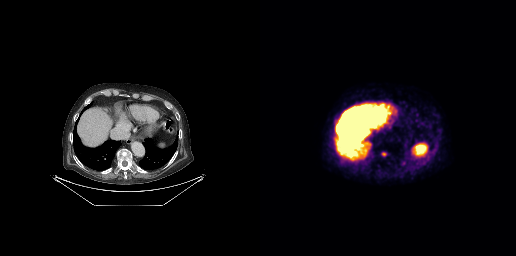
Coordinates are pixels of the whole 516×256 image, on the PET (right) panel. PSMA-avid tumor lesion bounding boxes:
| # | x0 | y0 | x1 | y1 |
|---|---|---|---|---|
| 1 | 381 | 152 | 386 | 156 |
Left: CT. Right: PSMA PET, same axial level, [18F]PSMA-1007 tracer. Slice 160 of 263.